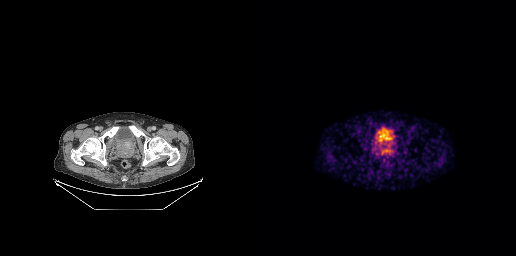
Coordinates are pixels of the whole 516×256 image, on the PET (right) panel. PSMA-avid tumor lesion bounding boxes (partial; 2 more foci not listed):
| # | x0 | y0 | x1 | y1 |
|---|---|---|---|---|
| 1 | 375 | 137 | 394 | 156 |
Paired axial CT (left) and PSMA PET (right), 68Ga-PSMA tracer. Acquired on GE Discovery 690. PET matrix 256×256, 2.7 mm in-plane voxel size.